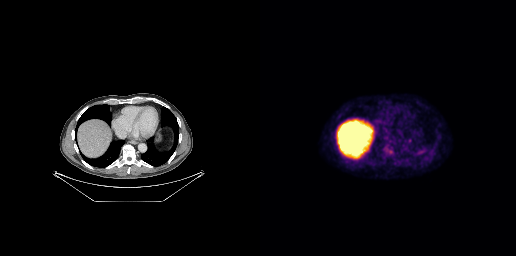
Coordinates are pixels of the whole 516×256 image, on the PET (right) panel. PSMA-avid tumor lesion bounding box (x0,y0,x1,y1): [387,148,392,152].
modality: PSMA PET/CT | tracer: [18F]PSMA-1007 | view: axial | PET matrix: 256×256